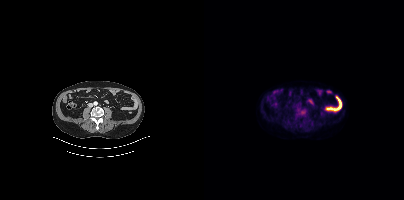
{"modality":"PSMA PET/CT","view":"axial","tracer":"18F-PSMA","image_size":[404,200],"boxes_on":"pet_panel","coord_format":"x0,y0,x1,y1","psma_avid_lesions":false}